- Left: CT. Right: PSMA PET, same axial level, 68Ga tracer
- slice 150 of 409
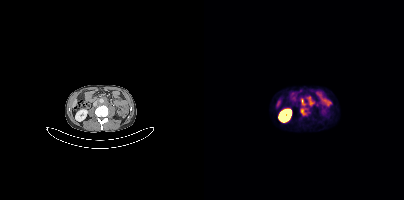
Findings: Coordinates are pixels of the whole 404×200 image, on the PET (right) panel. PSMA-avid tumor lesion bounding boxes (x0, y0)-(x1, y1): (300, 107)-(309, 115) | (307, 97)-(313, 105) | (301, 99)-(305, 105).